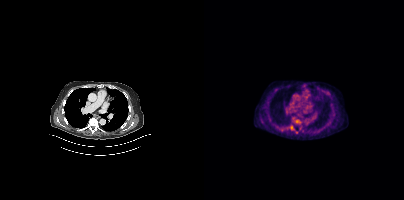
{"image_size":[404,200],"boxes_on":"pet_panel","coord_format":"x0,y0,x1,y1","lesion_bboxes":[],"small_foci_centers":[[291,128]],"modality":"PSMA PET/CT","view":"axial","tracer":"[18F]PSMA-1007"}